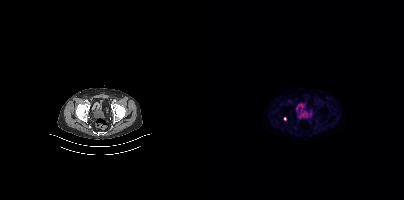
Coordinates are pixels of the whole 404×200 image, on the PET (right) panel. Small PSMA-avid focus (2 to 4 PET voxels across) near (center x, center y): (285, 118).